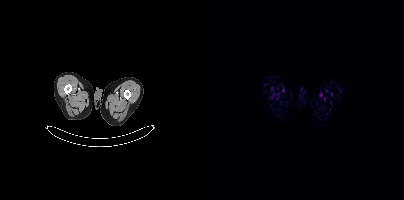
Technique: Left: CT. Right: PSMA PET, same axial level, [18F]PSMA-1007 tracer. slice position z = -1665 mm.
Findings: This slice has no annotated PSMA-avid lesion.